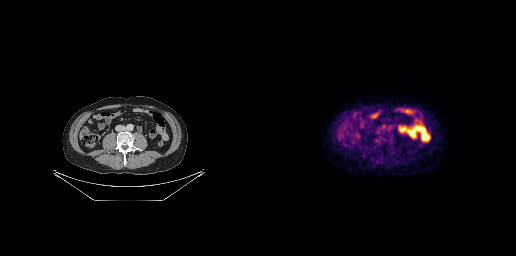
No PSMA-avid tumor lesions on this slice.